Left: CT. Right: PSMA PET, same axial level, 18F-PSMA tracer. Acquired on Siemens Biograph mCT Flow 20. Slice position z = -390 mm.
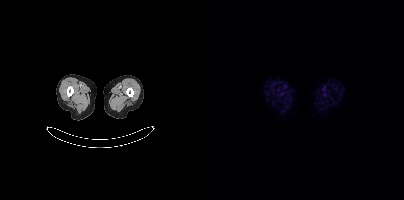
No tumor lesions annotated on this slice.